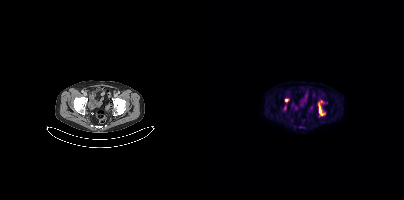
- Left: CT. Right: PSMA PET, same axial level, [18F]PSMA-1007 tracer
- PET matrix 200×200, 4.1 mm in-plane voxel size
Findings: Coordinates are pixels of the whole 404×200 image, on the PET (right) panel. PSMA-avid tumor lesion bounding box (x0,y0,x1,y1): [318,100,325,115]. Small PSMA-avid foci (2 to 4 PET voxels across) near (center x, center y): (286, 100), (285, 107).